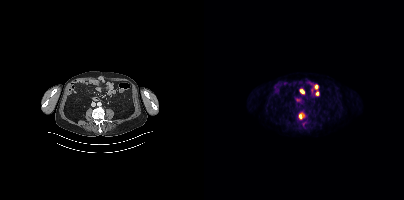
Paired axial CT (left) and PSMA PET (right), [18F]PSMA-1007 tracer. Acquired on Siemens Biograph mCT Flow 20. PET matrix 200×200, 4.1 mm in-plane voxel size.
Coordinates are pixels of the whole 404×200 image, on the PET (right) panel. PSMA-avid tumor lesion bounding boxes:
| # | x0 | y0 | x1 | y1 |
|---|---|---|---|---|
| 1 | 299 | 114 | 303 | 118 |